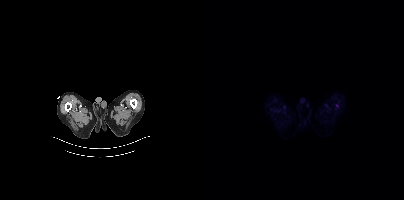
Left: CT. Right: PSMA PET, same axial level, [18F]PSMA-1007 tracer. No tumor lesions annotated on this slice.